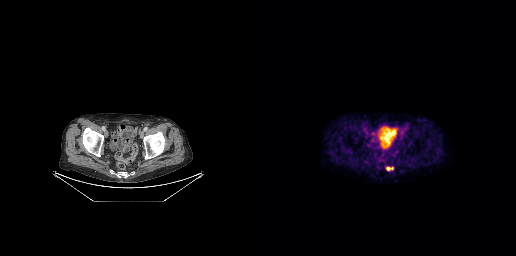
Coordinates are pixels of the whole 516×256 image, on the PET (right) panel. PSMA-avid tumor lesion bounding box (x1, y1, x2, y2): x1=387 y1=167 x2=393 y2=170.